modality: PSMA PET/CT | tracer: [18F]PSMA-1007 | view: axial
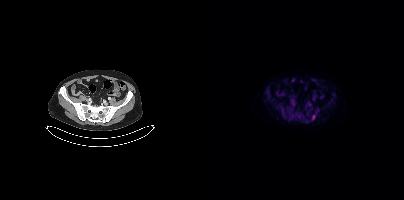
Coordinates are pixels of the whole 404×200 image, on the PET (right) panel. PSMA-avid tumor lesion bounding box (x0, y0)-(x1, y1): (312, 115)-(315, 119).